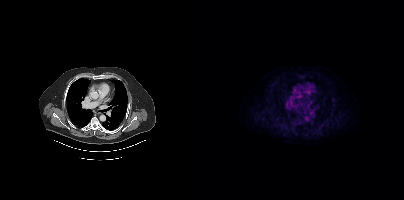
Negative for PSMA-avid disease on this slice. Two-panel axial: CT | PSMA PET, 18F-PSMA tracer. Acquired on Siemens Biograph mCT Flow 20. Slice position z = -1021 mm. PET matrix 200×200, 4.1 mm in-plane voxel size.